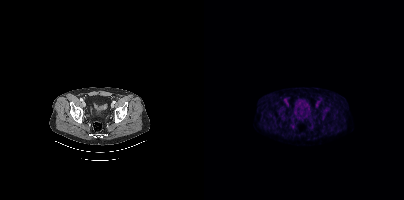
No PSMA-avid tumor lesions on this slice.